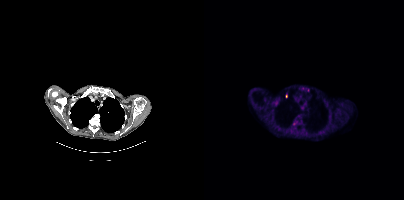
Findings: Coordinates are pixels of the whole 404×200 image, on the PET (right) panel. (showing 1 of 3 foci) Small PSMA-avid focus (2 to 4 PET voxels across) near (center x, center y): (286, 96).
- Paired axial CT (left) and PSMA PET (right), 18F tracer
- acquired on Siemens Biograph mCT Flow 20